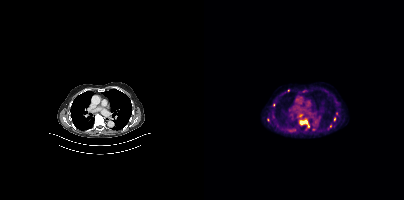
Left: CT. Right: PSMA PET, same axial level, [18F]PSMA-1007 tracer. Acquired on Siemens Biograph mCT Flow 20. Slice position z = -423 mm.
Coordinates are pixels of the whole 404×200 image, on the PET (right) panel. PSMA-avid tumor lesion bounding boxes (partial; 1 more focus not listed):
| # | x0 | y0 | x1 | y1 |
|---|---|---|---|---|
| 1 | 299 | 119 | 309 | 127 |
Small PSMA-avid foci (2 to 4 PET voxels across) near (center x, center y): (268, 119); (290, 130); (288, 90); (334, 119); (273, 104); (336, 113); (300, 115).